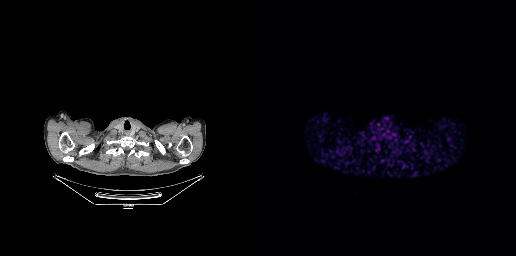
{"image_size":[516,256],"boxes_on":"pet_panel","coord_format":"x0,y0,x1,y1","psma_avid_lesions":false,"modality":"PSMA PET/CT","view":"axial","tracer":"68Ga"}